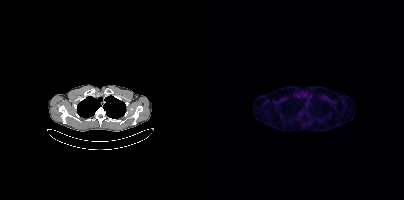
{"modality":"PSMA PET/CT","view":"axial","tracer":"18F","image_size":[404,200],"boxes_on":"pet_panel","coord_format":"x0,y0,x1,y1","psma_avid_lesions":false}